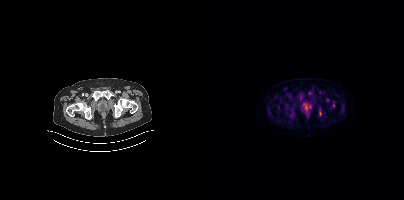
Coordinates are pixels of the whole 404×200 image, on the PET (right) panel. PSMA-avid tumor lesion bounding boxes (partial; 2 more foci not listed):
| # | x0 | y0 | x1 | y1 |
|---|---|---|---|---|
| 1 | 333 | 102 | 334 | 106 |
Small PSMA-avid focus (2 to 4 PET voxels across) near (center x, center y): (327, 99).
Paired axial CT (left) and PSMA PET (right), 18F tracer. PET matrix 200×200, 4.1 mm in-plane voxel size.